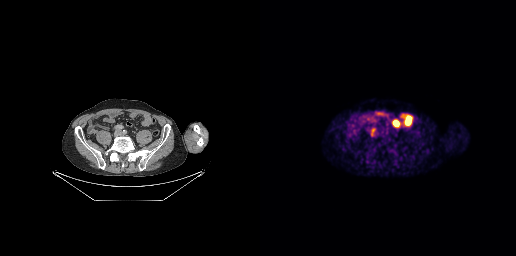
Technique: Left: CT. Right: PSMA PET, same axial level, 68Ga tracer.
Findings: Coordinates are pixels of the whole 516×256 image, on the PET (right) panel. PSMA-avid tumor lesion bounding box (x0,y0,x1,y1): [371,128,375,135].